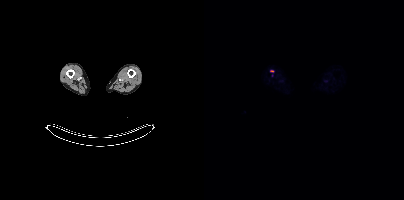
Coordinates are pixels of the whole 404×200 image, on the PET (right) panel. Small PSMA-avid focus (2 to 4 PET voxels across) near (center x, center y): (272, 70). Paired axial CT (left) and PSMA PET (right), 18F-PSMA tracer. Acquired on Siemens Biograph mCT Flow 20. Slice position z = -1265 mm.